Technique: Two-panel axial: CT | PSMA PET, 18F-PSMA tracer. acquired on Siemens Biograph mCT Flow 20. slice 75 of 454. PET matrix 200×200, 4.1 mm in-plane voxel size.
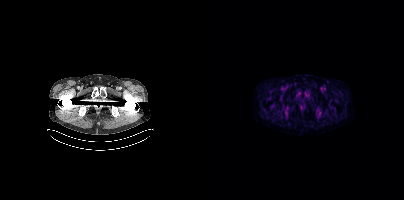
Findings: This slice has no annotated PSMA-avid lesion.